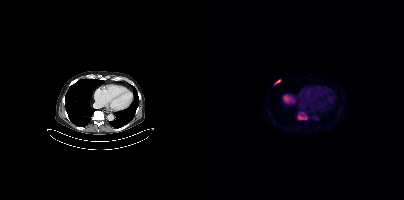
Two-panel axial: CT | PSMA PET, [18F]PSMA-1007 tracer. PET matrix 200×200, 4.1 mm in-plane voxel size. Coordinates are pixels of the whole 404×200 image, on the PET (right) panel. PSMA-avid tumor lesion bounding boxes (x1, y1, x2, y2): x1=298 y1=112 x2=307 y2=119 / x1=274 y1=79 x2=281 y2=85.